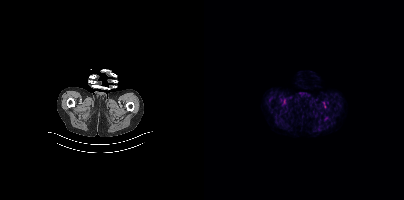
No tumor lesions annotated on this slice. Paired axial CT (left) and PSMA PET (right), 18F tracer. Acquired on Siemens Biograph mCT Flow 20.